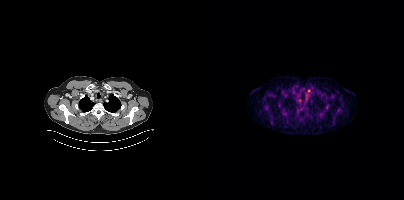
modality: PSMA PET/CT | tracer: 18F | view: axial
Coordinates are pixels of the whole 404×200 image, on the PET (right) panel. (showing 2 of 3 foci) Small PSMA-avid foci (2 to 4 PET voxels across) near (center x, center y): (306, 95), (308, 90).